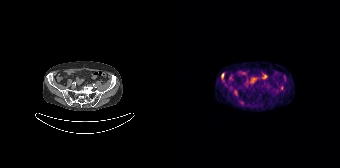
Coordinates are pixels of the whole 340×168 image, on the PET (right) panel. Small PSMA-avid foci (2 to 4 PET voxels across) near (center x, center y): (281, 87), (222, 75), (235, 92).
modality: PSMA PET/CT | tracer: [68Ga]Ga-PSMA-11 | view: axial | PET matrix: 168×168